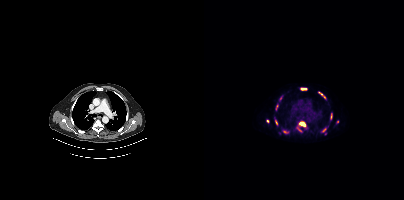
- Left: CT. Right: PSMA PET, same axial level, 18F tracer
- slice position z = 162 mm
- PET matrix 200×200, 4.1 mm in-plane voxel size
Findings: Coordinates are pixels of the whole 404×200 image, on the PET (right) panel. (showing 7 of 10 foci) PSMA-avid tumor lesion bounding boxes (x0,y0,x1,y1): [299,122,305,127] [301,88,306,89]. Small PSMA-avid foci (2 to 4 PET voxels across) near (center x, center y): (324, 129) (267, 121) (276, 122) (300, 130) (284, 131).